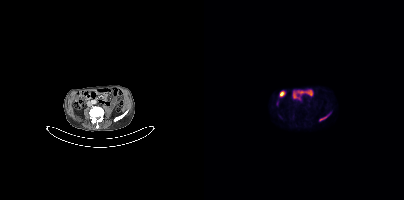
{"modality":"PSMA PET/CT","view":"axial","tracer":"18F-PSMA","image_size":[404,200],"boxes_on":"pet_panel","coord_format":"x0,y0,x1,y1","lesion_bboxes":[[319,114,329,120]]}